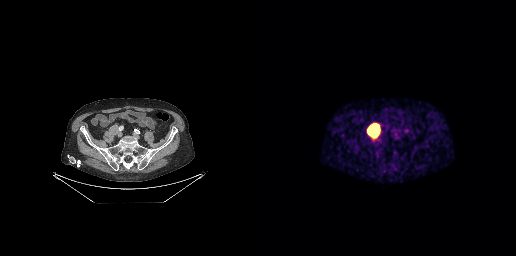
- Left: CT. Right: PSMA PET, same axial level, 68Ga tracer
- slice 94 of 263
Findings: Coordinates are pixels of the whole 516×256 image, on the PET (right) panel. (showing 1 of 2 foci) PSMA-avid tumor lesion bounding box (x0, y0)-(x1, y1): (369, 125)-(378, 134).